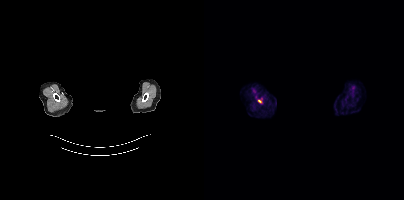
Face de-identified by blanking a block of the head. Paired axial CT (left) and PSMA PET (right), 18F tracer. Acquired on Siemens Biograph mCT Flow 20. Coordinates are pixels of the whole 404×200 image, on the PET (right) panel. Small PSMA-avid focus (2 to 4 PET voxels across) near (center x, center y): (259, 101).